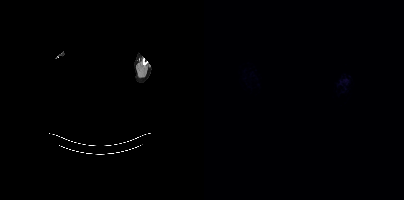
Negative for PSMA-avid disease on this slice. Left: CT. Right: PSMA PET, same axial level, 18F tracer. Slice position z = -861 mm. PET matrix 200×200, 4.1 mm in-plane voxel size. Any black rectangle over the head is a privacy mask, not anatomy.